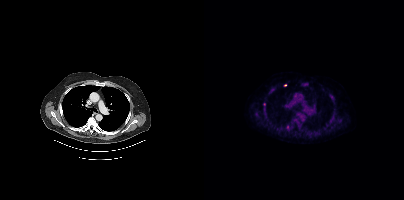
Coordinates are pixels of the whole 404×200 image, on the PET (right) panel. (showing 2 of 5 foci) PSMA-avid tumor lesion bounding box (x0,y0,x1,y1): [286,125,290,129]. Small PSMA-avid focus (2 to 4 PET voxels across) near (center x, center y): (265, 117).